An anonymization step blacked out a rectangle over the head in this scan.
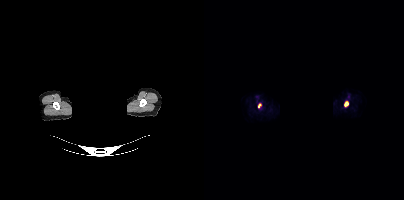
Coordinates are pixels of the whole 404×200 image, on the PET (right) panel. PSMA-avid tumor lesion bounding box (x1, y1, x2, y2): x1=344 y1=101 x2=348 y2=106. Small PSMA-avid focus (2 to 4 PET voxels across) near (center x, center y): (259, 105).